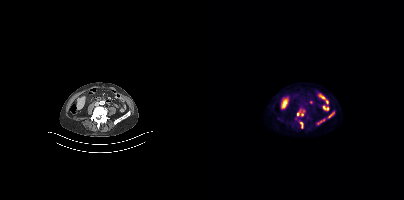
Coordinates are pixels of the whole 404×200 image, on the PET (right) panel. PSMA-avid tumor lesion bounding boxes (x0, y0)-(x1, y1): (296, 109)-(305, 116) / (317, 119)-(325, 124) / (328, 112)-(334, 118) / (300, 122)-(303, 128).